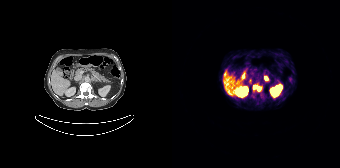
modality: PSMA PET/CT | tracer: [68Ga]Ga-PSMA-11 | view: axial | PET matrix: 168×168
Coordinates are pixels of the whole 340×168 image, on the PET (right) panel. PSMA-avid tumor lesion bounding box (x1, y1, x2, y2): x1=253 y1=85 x2=261 y2=91.